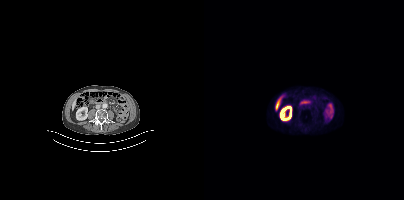
Two-panel axial: CT | PSMA PET, 18F-PSMA tracer. No tumor lesions annotated on this slice.